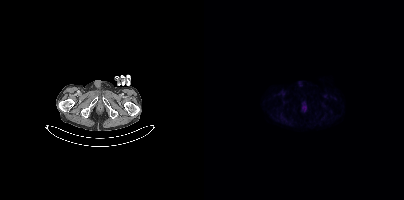
This slice has no annotated PSMA-avid lesion.
modality: PSMA PET/CT | tracer: 18F | view: axial